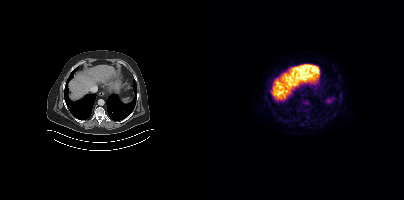
- Paired axial CT (left) and PSMA PET (right), [18F]PSMA-1007 tracer
- slice 267 of 435
- PET matrix 200×200, 4.1 mm in-plane voxel size
Findings: Coordinates are pixels of the whole 404×200 image, on the PET (right) panel. PSMA-avid tumor lesion bounding box (x1, y1, x2, y2): x1=338 y1=94 x2=342 y2=100.